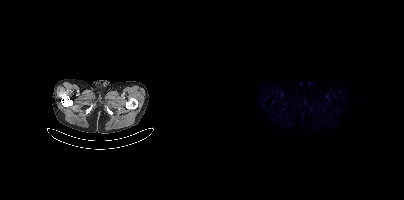
modality: PSMA PET/CT | tracer: 18F-PSMA | view: axial
No PSMA-avid tumor lesions on this slice.